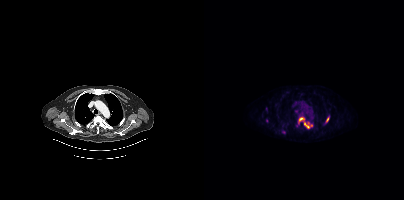
Coordinates are pixels of the whole 404×200 image, on the PET (right) panel. (showing 5 of 6 foci) PSMA-avid tumor lesion bounding boxes (x1, y1, x2, y2): x1=303 y1=120 x2=312 y2=127 | x1=326 y1=117 x2=328 y2=121. Small PSMA-avid foci (2 to 4 PET voxels across) near (center x, center y): (300, 119) | (266, 120) | (283, 131).